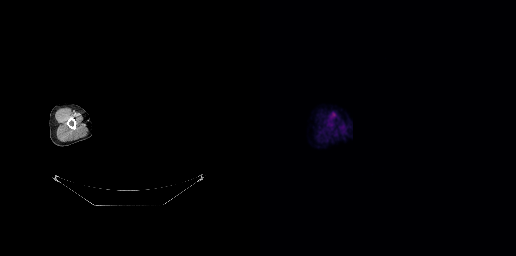
No tumor lesions annotated on this slice.
Head region blanked for anonymization (face removed).